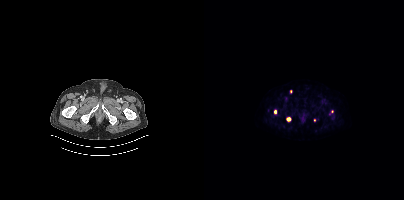
Left: CT. Right: PSMA PET, same axial level, 18F tracer. Acquired on Siemens Biograph mCT Flow 20. Slice position z = -1635 mm. PET matrix 200×200, 4.1 mm in-plane voxel size.
Coordinates are pixels of the whole 404×200 image, on the PET (right) panel. PSMA-avid tumor lesion bounding boxes:
| # | x0 | y0 | x1 | y1 |
|---|---|---|---|---|
| 1 | 286 | 117 | 291 | 121 |
Small PSMA-avid foci (2 to 4 PET voxels across) near (center x, center y): (275, 111); (291, 91); (332, 111); (314, 120).